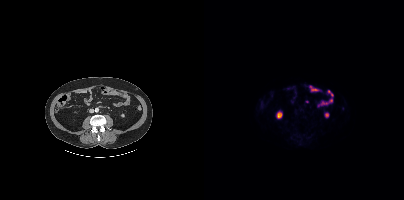
This slice has no annotated PSMA-avid lesion.